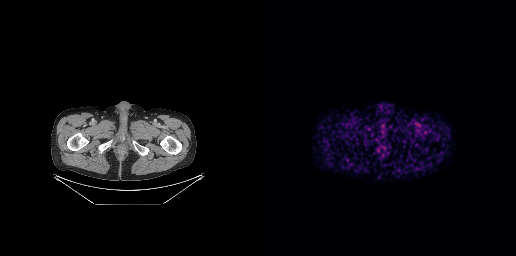
{"modality":"PSMA PET/CT","view":"axial","tracer":"68Ga","image_size":[516,256],"boxes_on":"pet_panel","coord_format":"x0,y0,x1,y1","psma_avid_lesions":false}